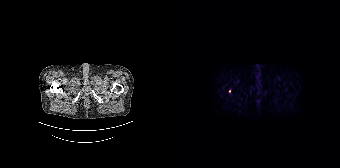
Coordinates are pixels of the whole 340×168 image, on the PET (right) panel. Small PSMA-avid focus (2 to 4 PET voxels across) near (center x, center y): (229, 90).